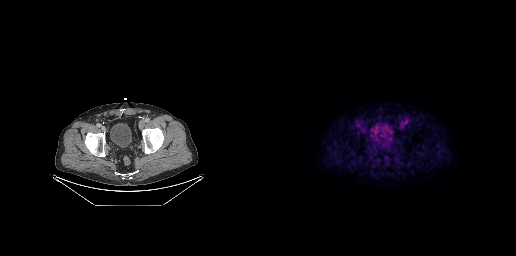
Left: CT. Right: PSMA PET, same axial level, 18F-PSMA tracer. Slice position z = -695 mm. Negative for PSMA-avid disease on this slice.